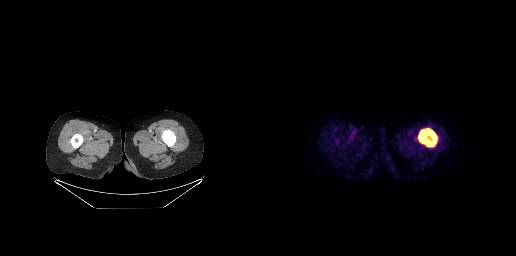
Technique: Two-panel axial: CT | PSMA PET, 18F tracer. slice position z = -1046 mm.
Findings: Coordinates are pixels of the whole 516×256 image, on the PET (right) panel. PSMA-avid tumor lesion bounding box (x0,y0,x1,y1): [418,128,437,146].